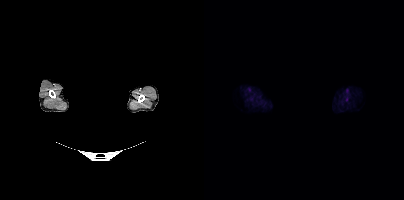
No PSMA-avid tumor lesions on this slice. The face region was removed for patient privacy by blanking a rectangle over the head. Paired axial CT (left) and PSMA PET (right), 18F-PSMA tracer. PET matrix 200×200, 4.1 mm in-plane voxel size.